Paired axial CT (left) and PSMA PET (right), [68Ga]Ga-PSMA-11 tracer. Acquired on GE Discovery 690. PET matrix 256×256, 2.7 mm in-plane voxel size.
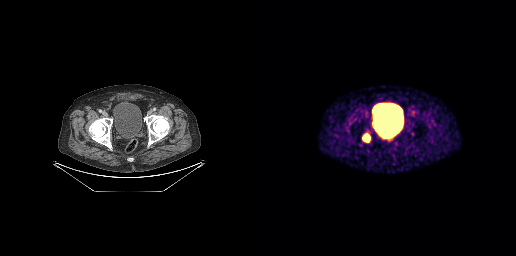
Coordinates are pixels of the whole 516×256 image, on the PET (right) panel. PSMA-avid tumor lesion bounding boxes:
| # | x0 | y0 | x1 | y1 |
|---|---|---|---|---|
| 1 | 362 | 134 | 370 | 141 |